Two-panel axial: CT | PSMA PET, 18F-PSMA tracer. Acquired on Siemens Biograph mCT Flow 20. Slice 284 of 427. PET matrix 200×200, 4.1 mm in-plane voxel size.
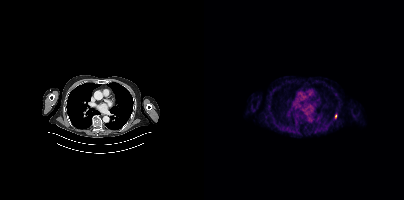
Only PSMA-avid lesion pieces thinner than 2 PET voxels on this slice (not listed).